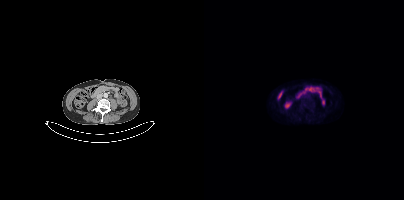
{"modality":"PSMA PET/CT","view":"axial","tracer":"18F-PSMA","image_size":[404,200],"boxes_on":"pet_panel","coord_format":"x0,y0,x1,y1","psma_avid_lesions":false}